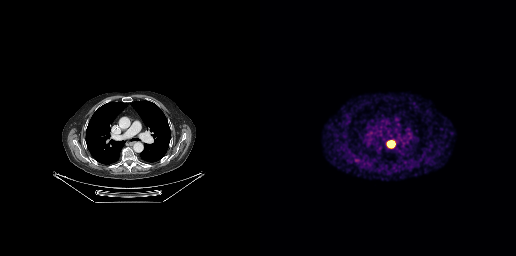
Technique: Paired axial CT (left) and PSMA PET (right), [68Ga]Ga-PSMA-11 tracer. acquired on GE Discovery 690. PET matrix 256×256, 2.7 mm in-plane voxel size.
Findings: Coordinates are pixels of the whole 516×256 image, on the PET (right) panel. PSMA-avid tumor lesion bounding box (x0, y0)-(x1, y1): (388, 142)-(393, 146).